- head region blanked for anonymization (face removed)
- Paired axial CT (left) and PSMA PET (right), 18F-PSMA tracer
- slice position z = -836 mm
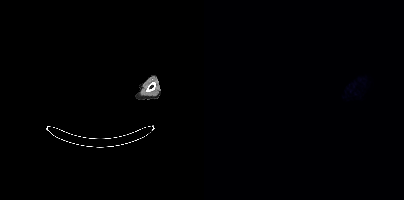
Findings: No PSMA-avid tumor lesions on this slice.